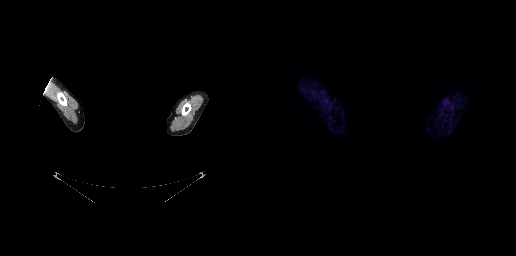
Left: CT. Right: PSMA PET, same axial level, 68Ga tracer. Acquired on GE Discovery 690. Face de-identified by blanking a block of the head. Negative for PSMA-avid disease on this slice.